Paired axial CT (left) and PSMA PET (right), [18F]PSMA-1007 tracer.
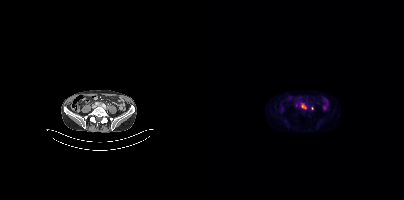
Coordinates are pixels of the whole 404×200 image, on the PET (right) panel. PSMA-avid tumor lesion bounding boxes:
| # | x0 | y0 | x1 | y1 |
|---|---|---|---|---|
| 1 | 301 | 103 | 306 | 109 |
Small PSMA-avid foci (2 to 4 PET voxels across) near (center x, center y): (312, 108); (296, 105).